Paired axial CT (left) and PSMA PET (right), 18F tracer. Slice position z = -1066 mm. PET matrix 200×200, 4.1 mm in-plane voxel size.
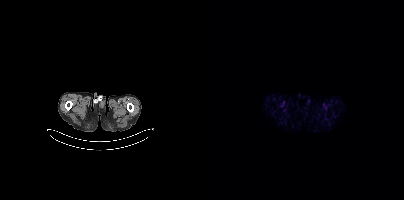
This slice has no annotated PSMA-avid lesion.